- Two-panel axial: CT | PSMA PET, [18F]PSMA-1007 tracer
- acquired on Siemens Biograph mCT Flow 20
- PET matrix 200×200, 4.1 mm in-plane voxel size
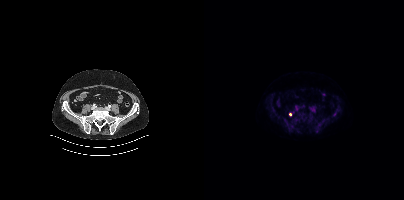
Findings: Coordinates are pixels of the whole 404×200 image, on the PET (right) panel. Small PSMA-avid focus (2 to 4 PET voxels across) near (center x, center y): (290, 114).